Paired axial CT (left) and PSMA PET (right), 18F tracer. Acquired on Siemens Biograph mCT Flow 20.
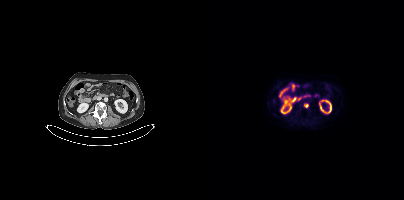
Coordinates are pixels of the whole 404×200 image, on the PET (right) panel. Small PSMA-avid focus (2 to 4 PET voxels across) near (center x, center y): (306, 105).